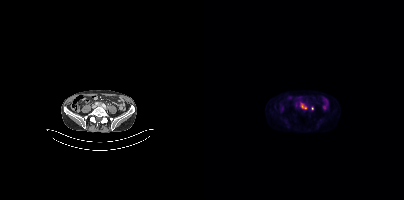
{"modality":"PSMA PET/CT","view":"axial","tracer":"18F-PSMA","image_size":[404,200],"boxes_on":"pet_panel","coord_format":"x0,y0,x1,y1","partial":true,"lesion_bboxes":[[300,102,307,109]],"small_foci_centers":[[312,108]]}